modality: PSMA PET/CT | tracer: [18F]PSMA-1007 | view: axial | PET matrix: 200×200
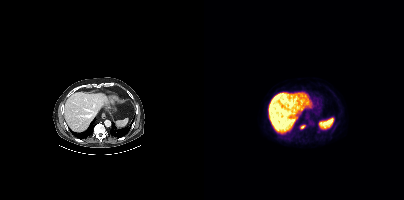
Coordinates are pixels of the whole 404×200 image, on the PET (right) panel. PSMA-avid tumor lesion bounding box (x0, y0)-(x1, y1): (300, 125)-(305, 128).